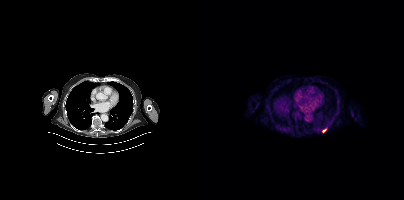
Coordinates are pixels of the whole 404×200 image, on the PET (right) panel. Small PSMA-avid focus (2 to 4 PET voxels across) near (center x, center y): (324, 131). Two-panel axial: CT | PSMA PET, 18F tracer. Acquired on Siemens Biograph mCT Flow 20.